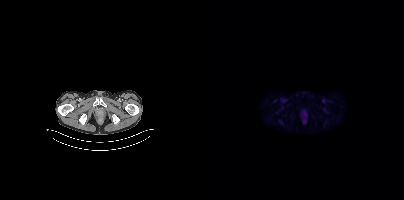
- Two-panel axial: CT | PSMA PET, [18F]PSMA-1007 tracer
- acquired on Siemens Biograph mCT Flow 20
- slice 35 of 423
- PET matrix 200×200, 4.1 mm in-plane voxel size
Findings: Coordinates are pixels of the whole 404×200 image, on the PET (right) panel. Small PSMA-avid focus (2 to 4 PET voxels across) near (center x, center y): (305, 121).